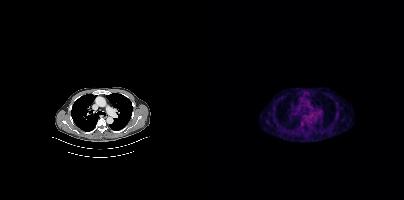
modality: PSMA PET/CT | tracer: [18F]PSMA-1007 | view: axial | PET matrix: 200×200
Coordinates are pixels of the whole 404×200 image, on the PET (right) panel. Small PSMA-avid focus (2 to 4 PET voxels across) near (center x, center y): (302, 120).